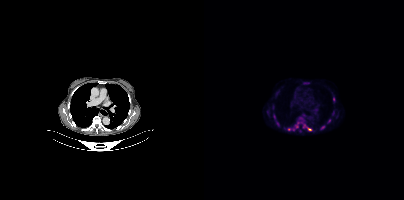
Coordinates are pixels of the whole 404×200 image, on the PET (right) panel. (showing 8 of 9 foci) PSMA-avid tumor lesion bounding boxes (x1, y1, x2, y2): x1=287 y1=122 x2=299 y2=130 | x1=303 y1=124 x2=311 y2=130. Small PSMA-avid foci (2 to 4 PET voxels across) near (center x, center y): (274, 115) | (322, 127) | (267, 112) | (333, 99) | (277, 124) | (329, 120).